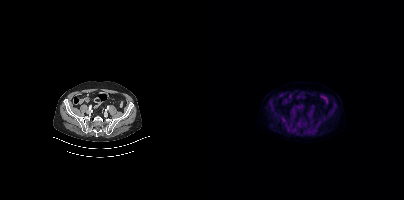
Coordinates are pixels of the whole 404×200 image, on the PET (right) panel. Small PSMA-avid focus (2 to 4 PET voxels across) near (center x, center y): (288, 128).